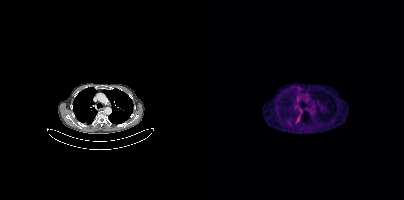
No tumor lesions annotated on this slice.